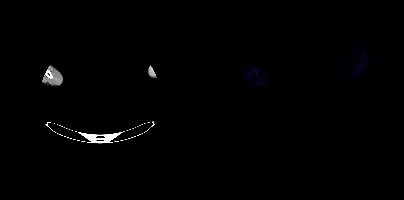
Technique: Paired axial CT (left) and PSMA PET (right), 18F tracer. acquired on Siemens Biograph mCT Flow 20.
Note: The face region was removed for patient privacy by blanking a rectangle over the head.
Findings: No tumor lesions annotated on this slice.